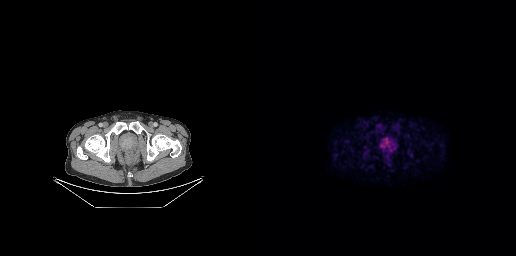
Coordinates are pixels of the whole 516×256 image, on the PET (right) panel. PSMA-avid tumor lesion bounding box (x0,y0,x1,y1): [379,137,395,149]. Paired axial CT (left) and PSMA PET (right), [18F]PSMA-1007 tracer. Slice 48 of 263.